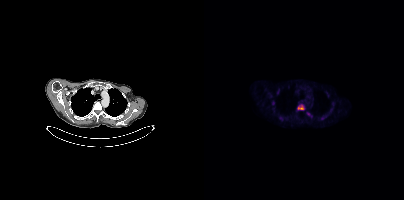
Left: CT. Right: PSMA PET, same axial level, 18F tracer. Acquired on Siemens Biograph mCT Flow 20. Slice position z = -982 mm. Coordinates are pixels of the whole 404×200 image, on the PET (right) panel. PSMA-avid tumor lesion bounding box (x1, y1, x2, y2): x1=297 y1=104 x2=304 y2=109. Small PSMA-avid foci (2 to 4 PET voxels across) near (center x, center y): (308, 113); (328, 95); (322, 118).